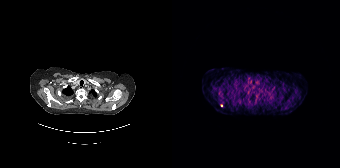
Findings: Coordinates are pixels of the whole 340×168 image, on the PET (right) panel. Small PSMA-avid focus (2 to 4 PET voxels across) near (center x, center y): (221, 105).
- Two-panel axial: CT | PSMA PET, 68Ga-PSMA tracer